- Two-panel axial: CT | PSMA PET, 18F-PSMA tracer
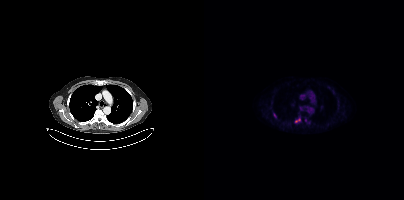
Findings: Coordinates are pixels of the whole 404×200 image, on the PET (right) panel. PSMA-avid tumor lesion bounding boxes (x0, y0)-(x1, y1): (273, 113)-(276, 117) / (295, 119)-(300, 122).